Technique: Two-panel axial: CT | PSMA PET, 18F tracer. acquired on Siemens Biograph mCT Flow 20. slice position z = -1155 mm.
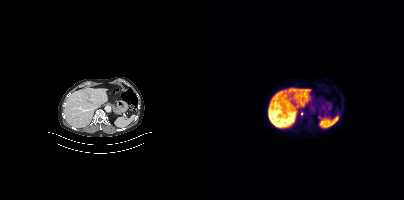
Findings: Coordinates are pixels of the whole 404×200 image, on the PET (right) panel. Small PSMA-avid focus (2 to 4 PET voxels across) near (center x, center y): (301, 113).